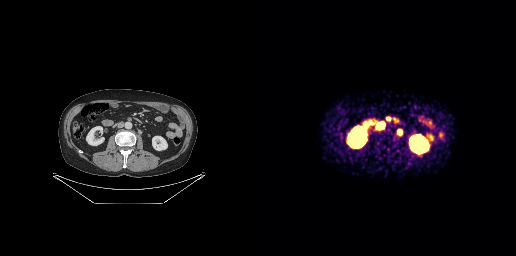
{"image_size":[516,256],"boxes_on":"pet_panel","coord_format":"x0,y0,x1,y1","lesion_bboxes":[[377,122,384,128]],"small_foci_centers":[[388,118],[399,131]],"modality":"PSMA PET/CT","view":"axial","tracer":"[68Ga]Ga-PSMA-11"}